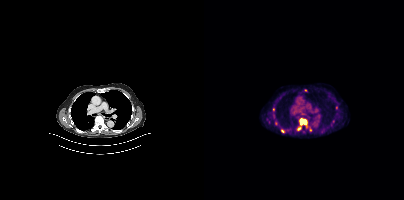
{"modality":"PSMA PET/CT","view":"axial","tracer":"[18F]PSMA-1007","image_size":[404,200],"boxes_on":"pet_panel","coord_format":"x0,y0,x1,y1","partial":true,"lesion_bboxes":[[299,118,307,127],[297,127,301,130]],"small_foci_centers":[[282,131],[310,129]]}